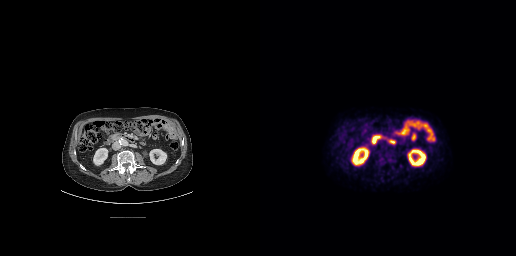
This slice has no annotated PSMA-avid lesion. Paired axial CT (left) and PSMA PET (right), 18F tracer.